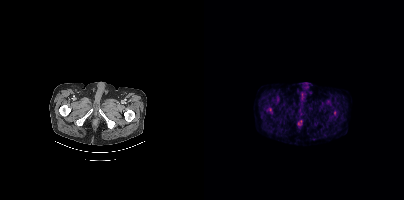
Only PSMA-avid lesion pieces thinner than 2 PET voxels on this slice (not listed). Left: CT. Right: PSMA PET, same axial level, 18F-PSMA tracer. Acquired on Siemens Biograph mCT Flow 20. PET matrix 200×200, 4.1 mm in-plane voxel size.